Paired axial CT (left) and PSMA PET (right), 18F tracer. Slice 72 of 401.
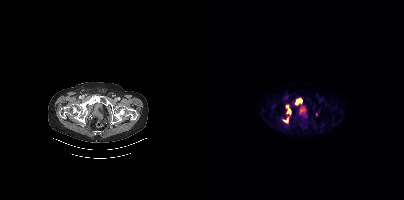
Coordinates are pixels of the whole 404×200 image, on the PET (right) panel. PSMA-avid tumor lesion bounding boxes (x0, y0)-(x1, y1): (295, 99)-(301, 104) / (287, 109)-(290, 113) / (283, 119)-(287, 122). Small PSMA-avid foci (2 to 4 PET voxels across) near (center x, center y): (287, 106) / (316, 114).